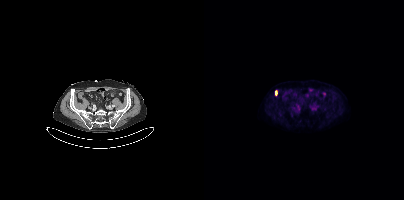
Coordinates are pixels of the whole 404×200 image, on the PET (right) panel. PSMA-avid tumor lesion bounding box (x0,y0,x1,y1): [275,90,277,95].